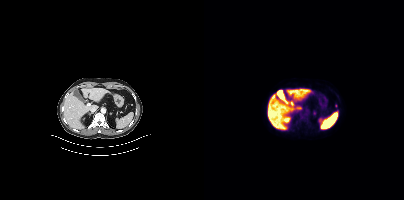
{"image_size":[404,200],"boxes_on":"pet_panel","coord_format":"x0,y0,x1,y1","partial":true,"lesion_bboxes":[],"modality":"PSMA PET/CT","view":"axial","tracer":"[18F]PSMA-1007"}